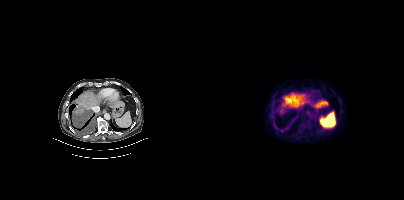
Left: CT. Right: PSMA PET, same axial level, 18F tracer. PET matrix 200×200, 4.1 mm in-plane voxel size.
Coordinates are pixels of the whole 404×200 image, on the PET (right) panel. PSMA-avid tumor lesion bounding boxes:
| # | x0 | y0 | x1 | y1 |
|---|---|---|---|---|
| 1 | 282 | 126 | 289 | 131 |
| 2 | 274 | 124 | 279 | 129 |